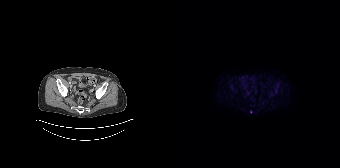
Paired axial CT (left) and PSMA PET (right), 18F-PSMA tracer. Coordinates are pixels of the whole 340×168 image, on the PET (right) panel. Small PSMA-avid focus (2 to 4 PET voxels across) near (center x, center y): (250, 111).